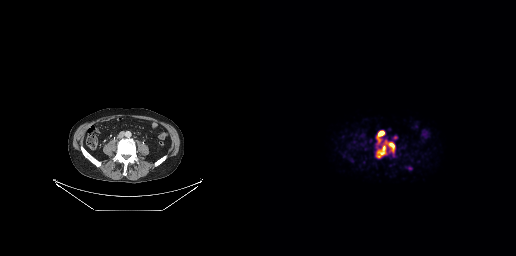
Technique: Two-panel axial: CT | PSMA PET, 68Ga-PSMA tracer. slice position z = -685 mm. PET matrix 256×256, 2.7 mm in-plane voxel size.
Findings: Coordinates are pixels of the whole 516×256 image, on the PET (right) panel. PSMA-avid tumor lesion bounding boxes (x1, y1, x2, y2): x1=377 y1=146 x2=385 y2=157; x1=384 y1=140 x2=394 y2=150; x1=377 y1=131 x2=384 y2=140.